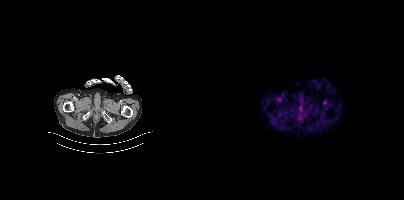
- Paired axial CT (left) and PSMA PET (right), 18F-PSMA tracer
Findings: No tumor lesions annotated on this slice.